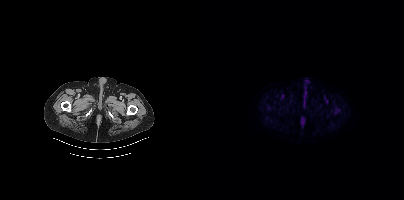
Coordinates are pixels of the whole 404×200 image, on the PET (right) panel. PSMA-avid tumor lesion bounding box (x0, y0)-(x1, y1): (336, 108)-(339, 112).
modality: PSMA PET/CT | tracer: 18F-PSMA | view: axial | PET matrix: 200×200